- Left: CT. Right: PSMA PET, same axial level, 18F-PSMA tracer
- slice position z = -525 mm
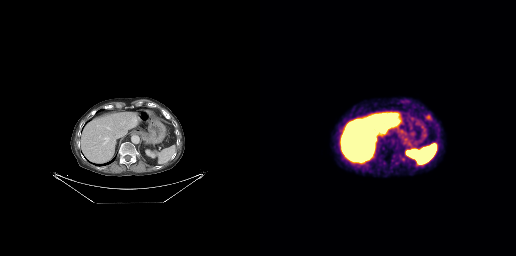
Findings: Coordinates are pixels of the whole 516×256 image, on the PET (right) panel. PSMA-avid tumor lesion bounding box (x0,y0,x1,y1): [425,115,430,119].